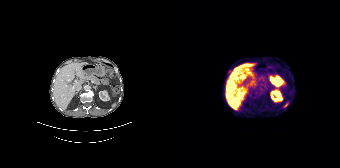
Coordinates are pixels of the whole 340×168 image, on the PET (right) panel. (showing 1 of 2 foci) Small PSMA-avid focus (2 to 4 PET voxels across) near (center x, center y): (254, 97).